Technique: Left: CT. Right: PSMA PET, same axial level, [18F]PSMA-1007 tracer. slice 209 of 407. PET matrix 200×200, 4.1 mm in-plane voxel size.
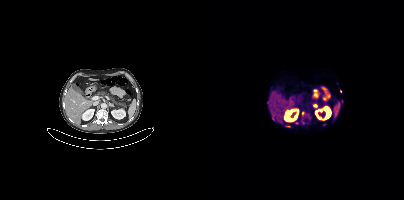
Findings: Coordinates are pixels of the whole 404×200 image, on the PET (right) panel. (showing 7 of 9 foci) PSMA-avid tumor lesion bounding box (x1, y1, x2, y2): x1=313 y1=104 x2=317 y2=107. Small PSMA-avid foci (2 to 4 PET voxels across) near (center x, center y): (296, 123) | (268, 102) | (303, 113) | (340, 91) | (303, 122) | (324, 124).